Paired axial CT (left) and PSMA PET (right), [18F]PSMA-1007 tracer. Slice 19 of 466. PET matrix 200×200, 4.1 mm in-plane voxel size.
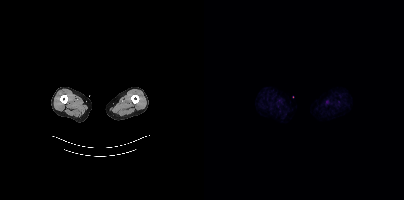
Negative for PSMA-avid disease on this slice.